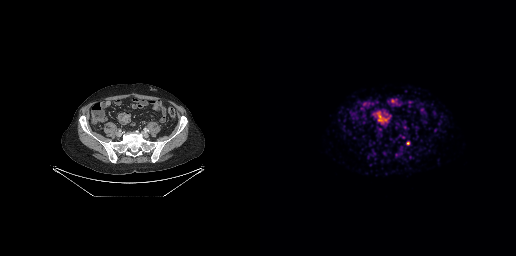
Coordinates are pixels of the whole 516×256 image, on the PET (right) panel. Small PSMA-avid focus (2 to 4 PET voxels across) near (center x, center y): (407, 142).